Paired axial CT (left) and PSMA PET (right), 18F-PSMA tracer. Acquired on Siemens Biograph mCT Flow 20.
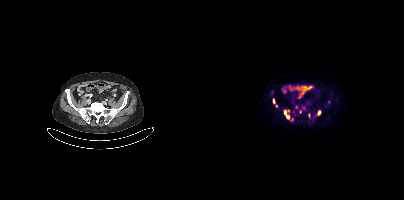
Coordinates are pixels of the whole 404×200 image, on the PET (right) panel. (showing 9 of 10 foci) PSMA-avid tumor lesion bounding boxes (x0, y0)-(x1, y1): (299, 105)-(306, 113) | (284, 110)-(289, 118) | (273, 99)-(275, 103) | (295, 105)-(297, 109). Small PSMA-avid foci (2 to 4 PET voxels across) near (center x, center y): (319, 112) | (276, 106) | (308, 115) | (292, 119) | (288, 110).